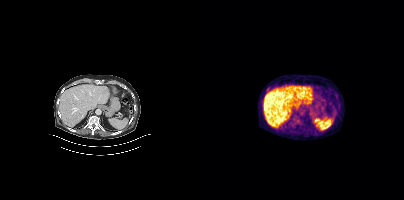
{"modality":"PSMA PET/CT","view":"axial","tracer":"[18F]PSMA-1007","image_size":[404,200],"boxes_on":"pet_panel","coord_format":"x0,y0,x1,y1","psma_avid_lesions":false}